- Left: CT. Right: PSMA PET, same axial level, 68Ga-PSMA tracer
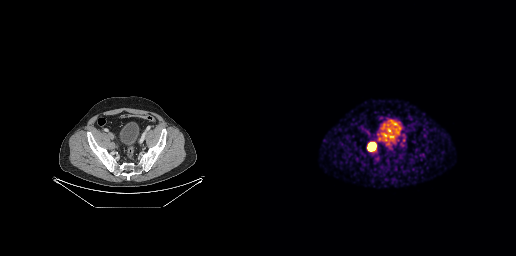
Findings: Coordinates are pixels of the whole 516×256 image, on the PET (right) panel. PSMA-avid tumor lesion bounding box (x0, y0)-(x1, y1): (367, 142)-(376, 151).